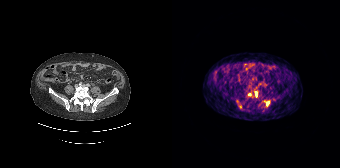
Coordinates are pixels of the whole 340×168 image, on the PET (right) panel. PSMA-avid tumor lesion bounding boxes (x0, y0)-(x1, y1): (266, 101)-(269, 105) / (255, 92)-(256, 97). Small PSMA-avid foci (2 to 4 PET voxels across) near (center x, center y): (249, 94) / (239, 106).